modality: PSMA PET/CT | tracer: 18F | view: axial | PET matrix: 200×200
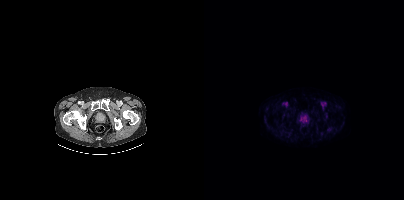
This slice has no annotated PSMA-avid lesion.